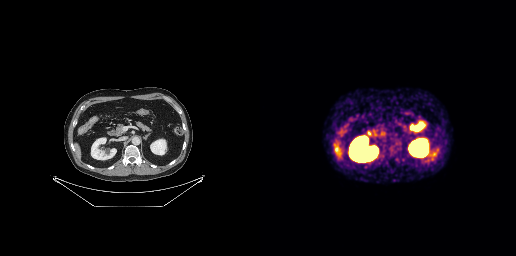
Findings: Negative for PSMA-avid disease on this slice.
Technique: Paired axial CT (left) and PSMA PET (right), [68Ga]Ga-PSMA-11 tracer.